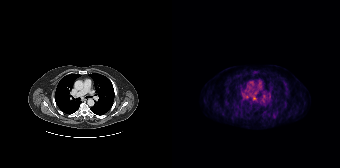
Coordinates are pixels of the whole 340×168 image, on the PET (right) panel. Small PSMA-avid foci (2 to 4 PET voxels across) near (center x, center y): (254, 97) | (247, 97).